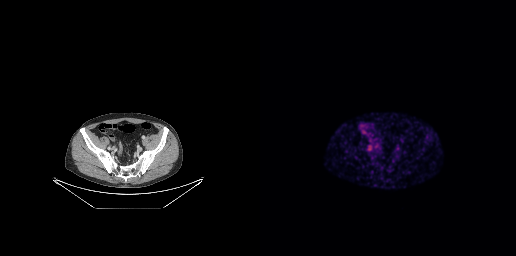
{"image_size":[516,256],"boxes_on":"pet_panel","coord_format":"x0,y0,x1,y1","partial":true,"lesion_bboxes":[],"modality":"PSMA PET/CT","view":"axial","tracer":"68Ga-PSMA"}